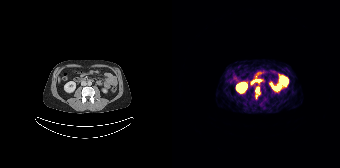
Findings: Coordinates are pixels of the whole 340×168 image, on the PET (right) panel. PSMA-avid tumor lesion bounding box (x0, y0)-(x1, y1): (255, 86)-(260, 98).
Technique: Two-panel axial: CT | PSMA PET, [68Ga]Ga-PSMA-11 tracer. slice position z = -1400 mm.